Technique: Paired axial CT (left) and PSMA PET (right), [18F]PSMA-1007 tracer. PET matrix 200×200, 4.1 mm in-plane voxel size.
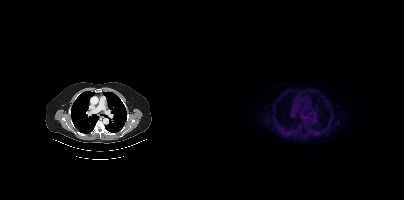
Findings: Only PSMA-avid lesion pieces thinner than 2 PET voxels on this slice (not listed).